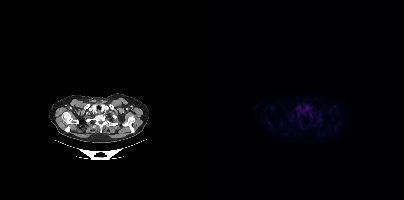
Two-panel axial: CT | PSMA PET, [18F]PSMA-1007 tracer. Negative for PSMA-avid disease on this slice.